Two-panel axial: CT | PSMA PET, [68Ga]Ga-PSMA-11 tracer.
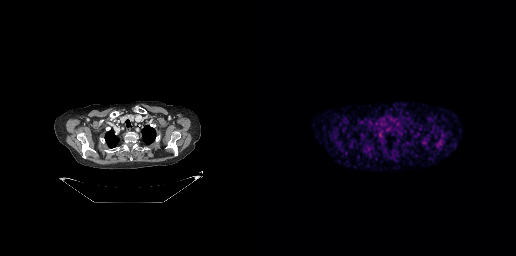
No tumor lesions annotated on this slice.